Left: CT. Right: PSMA PET, same axial level, [68Ga]Ga-PSMA-11 tracer. Slice position z = -1050 mm. Privacy masking over the head, with the pixels inside a rectangle set to black.
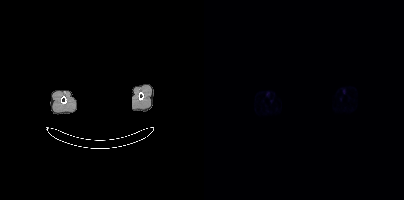
No tumor lesions annotated on this slice.